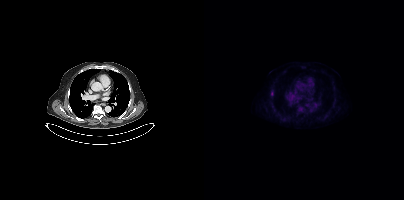
{"modality":"PSMA PET/CT","view":"axial","tracer":"18F-PSMA","image_size":[404,200],"boxes_on":"pet_panel","coord_format":"x0,y0,x1,y1","lesion_bboxes":[],"small_foci_centers":[[271,93]]}